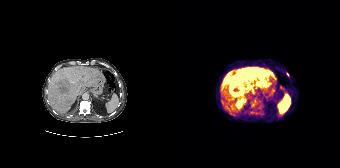
Coordinates are pixels of the whole 340×168 image, on the PET (right) panel. PSMA-avid tumor lesion bounding boxes (partial; 2 more foci not listed):
| # | x0 | y0 | x1 | y1 |
|---|---|---|---|---|
| 1 | 224 | 68 | 271 | 94 |
| 2 | 238 | 99 | 243 | 105 |
| 3 | 248 | 85 | 252 | 89 |
| 4 | 265 | 83 | 269 | 87 |
| 5 | 253 | 112 | 257 | 114 |
Small PSMA-avid foci (2 to 4 PET voxels across) near (center x, center y): (287, 74); (260, 85); (242, 81).
Left: CT. Right: PSMA PET, same axial level, 68Ga tracer. Acquired on Siemens Biograph 64-4R TruePoint. PET matrix 168×168, 4.1 mm in-plane voxel size.